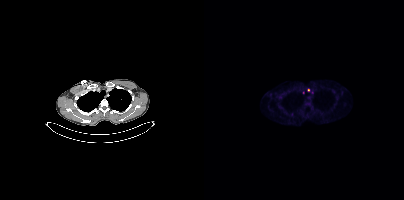
Coordinates are pixels of the whole 404×200 image, on the PET (right) panel. (showing 1 of 2 foci) Small PSMA-avid focus (2 to 4 PET voxels across) near (center x, center y): (303, 92).
modality: PSMA PET/CT | tracer: 18F-PSMA | view: axial | PET matrix: 200×200